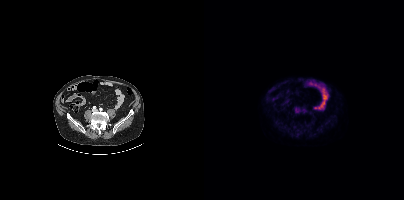
modality: PSMA PET/CT | tracer: 18F | view: axial | PET matrix: 200×200
Coordinates are pixels of the whole 404×200 image, on the PET (right) panel. Small PSMA-avid focus (2 to 4 PET voxels across) near (center x, center y): (296, 110).